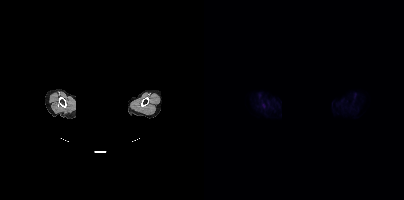
Two-panel axial: CT | PSMA PET, 18F tracer. Slice 361 of 401. PET matrix 200×200, 4.1 mm in-plane voxel size. Privacy masking over the head, with the pixels inside a rectangle set to black. No tumor lesions annotated on this slice.